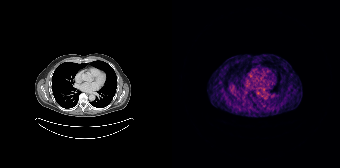
No PSMA-avid tumor lesions on this slice.